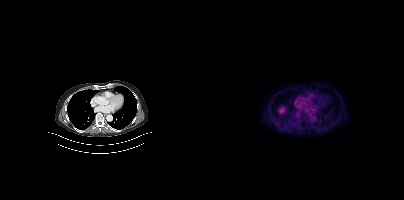
{"image_size":[404,200],"boxes_on":"pet_panel","coord_format":"x0,y0,x1,y1","psma_avid_lesions":false,"modality":"PSMA PET/CT","view":"axial","tracer":"18F-PSMA"}